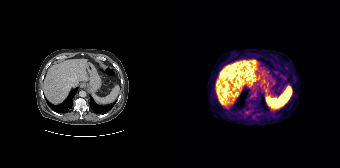
This slice has no annotated PSMA-avid lesion.